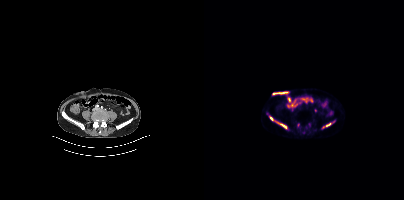
Technique: Left: CT. Right: PSMA PET, same axial level, 18F tracer. PET matrix 200×200, 4.1 mm in-plane voxel size.
Findings: Coordinates are pixels of the whole 404×200 image, on the PET (right) panel. PSMA-avid tumor lesion bounding boxes (x0, y0)-(x1, y1): (269, 116)-(287, 128); (323, 123)-(331, 127).